Two-panel axial: CT | PSMA PET, 18F-PSMA tracer. Acquired on Siemens Biograph mCT Flow 20. PET matrix 200×200, 4.1 mm in-plane voxel size.
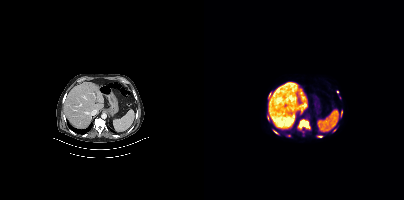
Coordinates are pixels of the whole 404×200 image, on the PET (right) panel. PSMA-avid tumor lesion bounding boxes (x0,y0,x1,y1): [299,120,309,127] [273,130,277,133] [318,136,322,137].